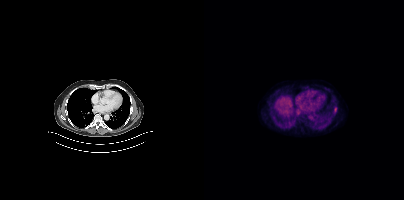
Technique: Two-panel axial: CT | PSMA PET, 18F tracer. PET matrix 200×200, 4.1 mm in-plane voxel size.
Findings: Coordinates are pixels of the whole 404×200 image, on the PET (right) panel. PSMA-avid tumor lesion bounding box (x0, y0)-(x1, y1): (334, 108)-(336, 112).